- Paired axial CT (left) and PSMA PET (right), [18F]PSMA-1007 tracer
- slice 57 of 165
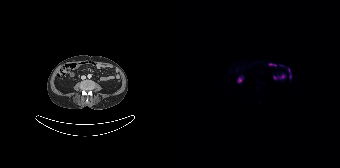
Findings: No tumor lesions annotated on this slice.